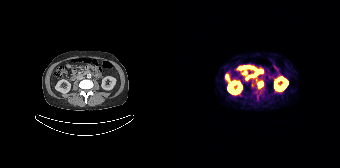
Coordinates are pixels of the whole 340×168 image, on the PET (right) panel. (showing 1 of 3 foci) PSMA-avid tumor lesion bounding box (x0,y0,x1,y1): [257,81,263,88].